Technique: Two-panel axial: CT | PSMA PET, [18F]PSMA-1007 tracer. PET matrix 200×200, 4.1 mm in-plane voxel size.
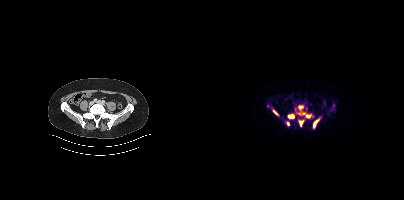
Findings: Coordinates are pixels of the whole 404×200 image, on the PET (right) panel. PSMA-avid tumor lesion bounding boxes (x0, y0)-(x1, y1): (313, 118)-(320, 127) | (288, 114)-(294, 118) | (299, 120)-(303, 126) | (273, 110)-(278, 115) | (306, 115)-(310, 117). Small PSMA-avid foci (2 to 4 PET voxels across) near (center x, center y): (300, 107) | (288, 123) | (303, 113).